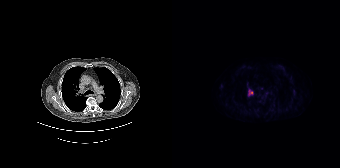
Findings: Coordinates are pixels of the whole 340×168 image, on the PET (right) panel. PSMA-avid tumor lesion bounding box (x0,y0,x1,y1): [249,90,252,94].
Technique: Left: CT. Right: PSMA PET, same axial level, [18F]PSMA-1007 tracer. slice 116 of 165.